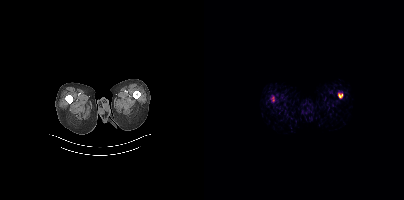
- Paired axial CT (left) and PSMA PET (right), 68Ga tracer
- slice 8 of 397
Findings: No PSMA-avid tumor lesions on this slice.